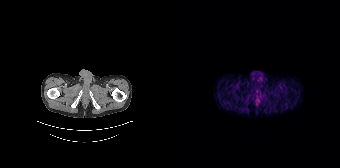
{"image_size":[340,168],"boxes_on":"pet_panel","coord_format":"x0,y0,x1,y1","psma_avid_lesions":false,"modality":"PSMA PET/CT","view":"axial","tracer":"[68Ga]Ga-PSMA-11"}